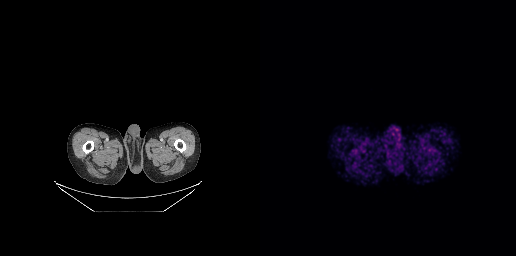
Technique: Two-panel axial: CT | PSMA PET, 68Ga-PSMA tracer. acquired on GE Discovery 690. PET matrix 256×256, 2.7 mm in-plane voxel size.
Findings: Negative for PSMA-avid disease on this slice.